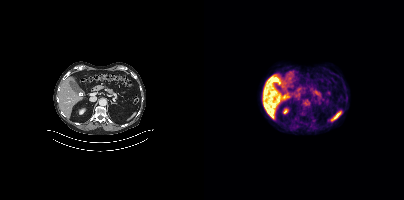
{"image_size":[404,200],"boxes_on":"pet_panel","coord_format":"x0,y0,x1,y1","psma_avid_lesions":false,"modality":"PSMA PET/CT","view":"axial","tracer":"[18F]PSMA-1007"}